Two-panel axial: CT | PSMA PET, [18F]PSMA-1007 tracer. Slice 429 of 454. A rectangular block over the head has been blanked out for de-identification.
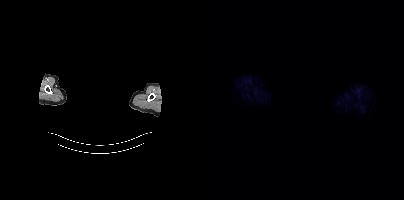
Negative for PSMA-avid disease on this slice.